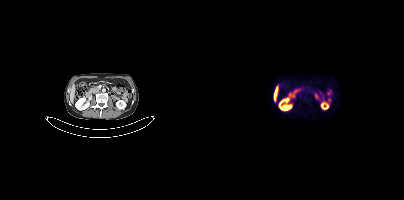
This slice has no annotated PSMA-avid lesion. Left: CT. Right: PSMA PET, same axial level, [18F]PSMA-1007 tracer.